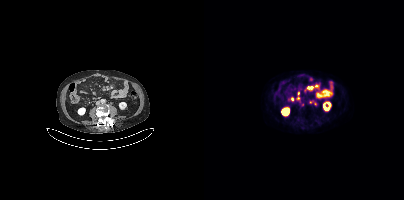
Coordinates are pixels of the whole 404×200 image, on the PET (right) panel. (showing 4 of 6 foci) PSMA-avid tumor lesion bounding box (x1, y1, x2, y2): x1=307 y1=86 x2=313 y2=89. Small PSMA-avid foci (2 to 4 PET voxels across) near (center x, center y): (297, 93) / (310, 102) / (315, 103).